Technique: Paired axial CT (left) and PSMA PET (right), 18F tracer. slice position z = -737 mm. PET matrix 200×200, 4.1 mm in-plane voxel size.
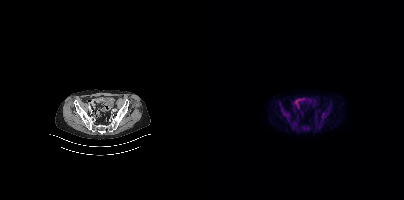
Findings: No PSMA-avid tumor lesions on this slice.